modality: PSMA PET/CT | tracer: [18F]PSMA-1007 | view: axial
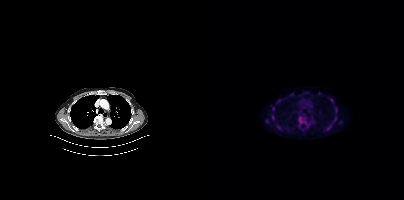
Coordinates are pixels of the whole 404×200 image, on the PET (right) panel. PSMA-avid tumor lesion bounding boxes (x0,y0,x1,y1): [299,117,304,122]; [333,118,336,122]; [335,108,337,112]; [272,115,274,119]. Small PSMA-avid foci (2 to 4 PET voxels across) near (center x, center y): (327, 127); (273, 108); (279, 101); (331, 98); (266, 121).